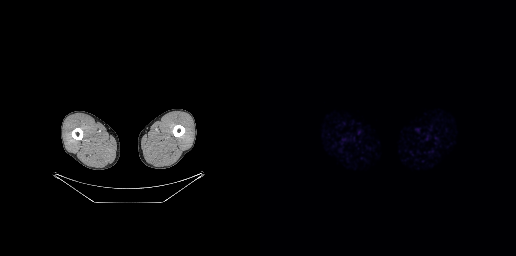
{"modality":"PSMA PET/CT","view":"axial","tracer":"18F-PSMA","image_size":[516,256],"boxes_on":"pet_panel","coord_format":"x0,y0,x1,y1","psma_avid_lesions":false}